modality: PSMA PET/CT | tracer: 18F | view: axial | PET matrix: 168×168
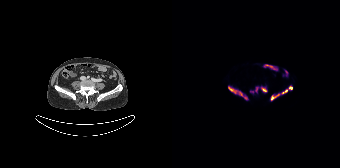
Coordinates are pixels of the whole 340×168 image, on the PET (right) panel. PSMA-avid tumor lesion bounding boxes (x0, y0)-(x1, y1): (270, 86)-(292, 101) / (228, 87)-(248, 100) / (260, 86)-(267, 92) / (255, 86)-(258, 92). Small PSMA-avid focus (2 to 4 PET voxels across) near (center x, center y): (251, 92).